- Left: CT. Right: PSMA PET, same axial level, 18F-PSMA tracer
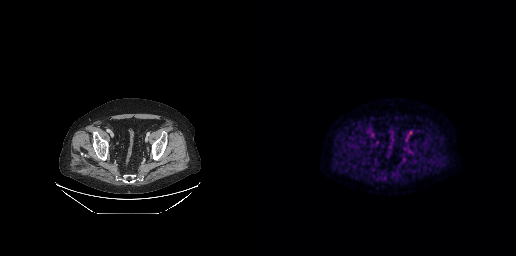
Findings: Coordinates are pixels of the whole 516×256 image, on the PET (right) panel. Small PSMA-avid focus (2 to 4 PET voxels across) near (center x, center y): (410, 132).